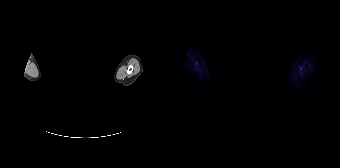
Technique: Left: CT. Right: PSMA PET, same axial level, 18F tracer. slice position z = -566 mm. PET matrix 168×168, 4.1 mm in-plane voxel size.
Note: Face de-identified by blanking a block of the head.
Findings: No PSMA-avid tumor lesions on this slice.